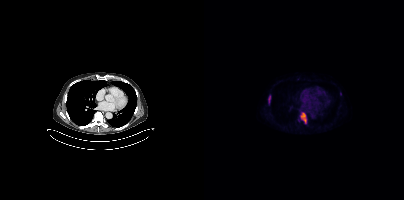
{"modality":"PSMA PET/CT","view":"axial","tracer":"18F","image_size":[404,200],"boxes_on":"pet_panel","coord_format":"x0,y0,x1,y1","lesion_bboxes":[[300,112,306,123],[268,95,270,103]],"small_foci_centers":[[340,93]]}